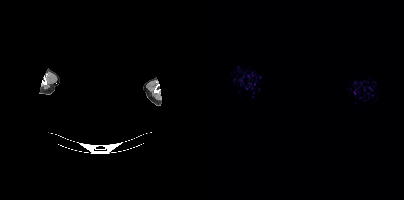
Technique: Paired axial CT (left) and PSMA PET (right), 18F-PSMA tracer. slice position z = -90 mm.
Note: Facial anatomy redacted by setting a rectangular region of the head to black.
Findings: No PSMA-avid tumor lesions on this slice.